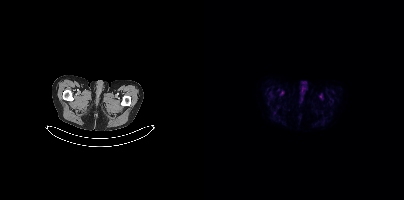
Findings: No PSMA-avid tumor lesions on this slice.
Technique: Paired axial CT (left) and PSMA PET (right), [18F]PSMA-1007 tracer. slice 32 of 431. PET matrix 200×200, 4.1 mm in-plane voxel size.